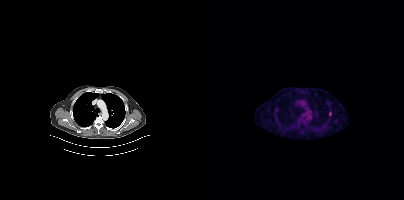
Left: CT. Right: PSMA PET, same axial level, [18F]PSMA-1007 tracer. Slice position z = -517 mm. Coordinates are pixels of the whole 404×200 image, on the PET (right) panel. Small PSMA-avid focus (2 to 4 PET voxels across) near (center x, center y): (330, 113).